Two-panel axial: CT | PSMA PET, 68Ga tracer. Slice 302 of 373. PET matrix 200×200, 4.1 mm in-plane voxel size.
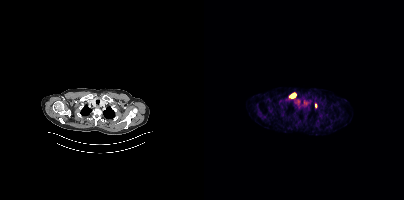
Coordinates are pixels of the whole 404×200 image, on the PET (right) panel. PSMA-avid tumor lesion bounding box (x0, y0)-(x1, y1): (290, 93)-(295, 97). Small PSMA-avid focus (2 to 4 PET voxels across) near (center x, center y): (315, 106).